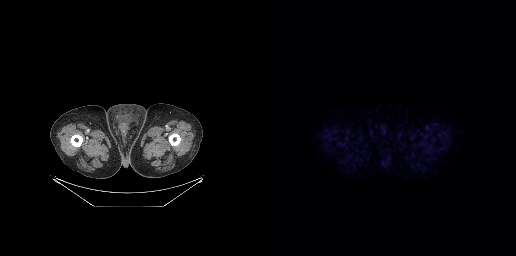
Technique: Two-panel axial: CT | PSMA PET, 18F tracer. acquired on GE Discovery 690.
Findings: This slice has no annotated PSMA-avid lesion.